modality: PSMA PET/CT | tracer: 18F | view: axial
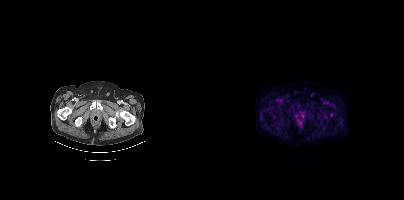
No tumor lesions annotated on this slice.